- Two-panel axial: CT | PSMA PET, 18F tracer
- PET matrix 200×200, 4.1 mm in-plane voxel size
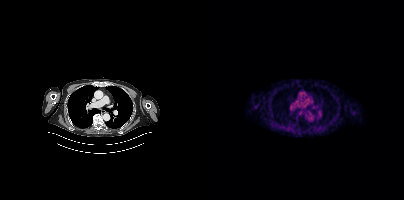
Findings: Negative for PSMA-avid disease on this slice.